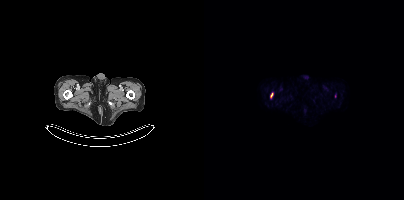
Left: CT. Right: PSMA PET, same axial level, [18F]PSMA-1007 tracer. Acquired on Siemens Biograph mCT Flow 20. Coordinates are pixels of the whole 404×200 image, on the PET (right) panel. PSMA-avid tumor lesion bounding box (x0,y0,x1,y1): [271,93,272,97].